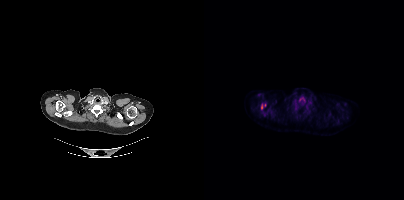
Coordinates are pixels of the whole 404×200 image, on the PET (right) panel. (showing 1 of 2 foci) PSMA-avid tumor lesion bounding box (x0, y0)-(x1, y1): (261, 104)-(262, 108).